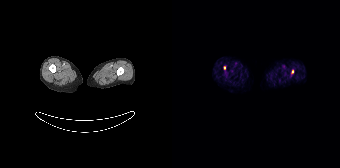
modality: PSMA PET/CT | tracer: [68Ga]Ga-PSMA-11 | view: axial
Coordinates are pixels of the whole 340×168 image, on the PET (right) panel. Small PSMA-avid foci (2 to 4 PET voxels across) near (center x, center y): (224, 67) / (292, 71).